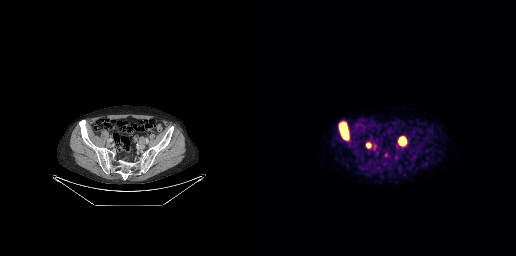
{"modality":"PSMA PET/CT","view":"axial","tracer":"18F-PSMA","image_size":[516,256],"boxes_on":"pet_panel","coord_format":"x0,y0,x1,y1","lesion_bboxes":[[340,124,347,138],[399,137,405,145]],"small_foci_centers":[[368,145]]}